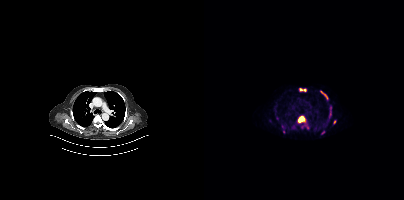
{"modality":"PSMA PET/CT","view":"axial","tracer":"[68Ga]Ga-PSMA-11","image_size":[404,200],"boxes_on":"pet_panel","coord_format":"x0,y0,x1,y1","partial":true,"lesion_bboxes":[[297,116,308,128],[321,91,326,97],[329,106,331,110],[329,114,331,118]],"small_foci_centers":[[334,121],[301,89],[304,90]]}